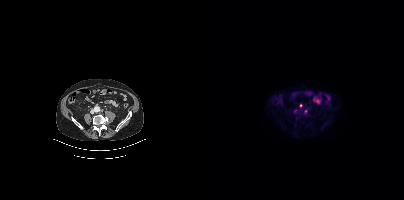
Coordinates are pixels of the whole 404×200 image, on the PET (right) panel. Small PSMA-avid focus (2 to 4 PET voxels across) near (center x, center y): (305, 111). Two-panel axial: CT | PSMA PET, [18F]PSMA-1007 tracer. Acquired on Siemens Biograph mCT Flow 20. PET matrix 200×200, 4.1 mm in-plane voxel size.